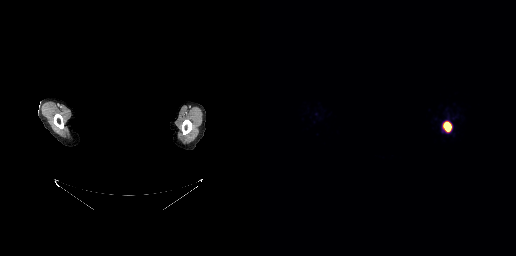
deidentification: facial region redacted | modality: PSMA PET/CT | tracer: [68Ga]Ga-PSMA-11 | view: axial
Coordinates are pixels of the whole 516×256 image, on the PET (right) panel. PSMA-avid tumor lesion bounding box (x1, y1, x2, y2): x1=444 y1=122 x2=450 y2=131.